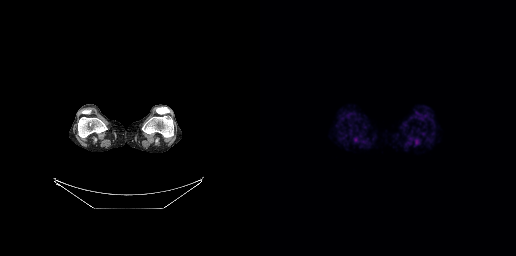
No tumor lesions annotated on this slice.